modality: PSMA PET/CT | tracer: 18F-PSMA | view: axial | PET matrix: 200×200
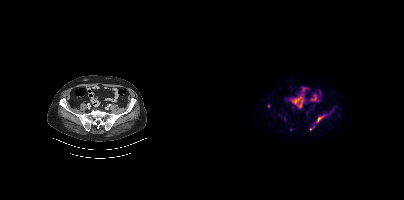
Coordinates are pixels of the whole 404×200 image, on the PET (right) panel. (showing 3 of 5 foci) PSMA-avid tumor lesion bounding boxes (x0, y0)-(x1, y1): (317, 115)-(323, 121) | (283, 117)-(285, 121). Small PSMA-avid focus (2 to 4 PET voxels across) near (center x, center y): (312, 127).